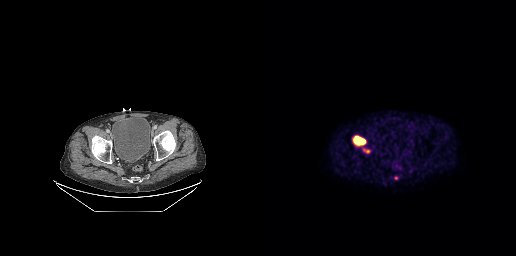
Coordinates are pixels of the whole 516×256 image, on the PET (right) panel. PSMA-avid tumor lesion bounding boxes (x1, y1, x2, y2): x1=354 y1=136 x2=365 y2=145 / x1=363 y1=149 x2=369 y2=152. Small PSMA-avid focus (2 to 4 PET voxels across) near (center x, center y): (395, 177).